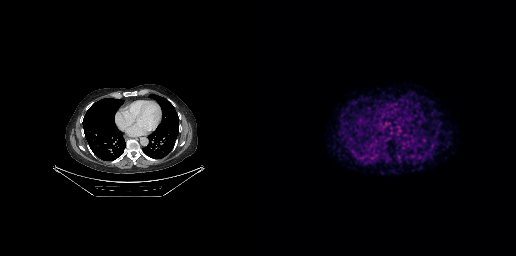
This slice has no annotated PSMA-avid lesion.
modality: PSMA PET/CT | tracer: [68Ga]Ga-PSMA-11 | view: axial | PET matrix: 256×256